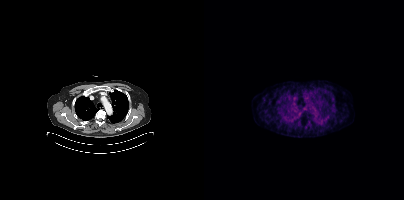
No PSMA-avid tumor lesions on this slice. Two-panel axial: CT | PSMA PET, 68Ga-PSMA tracer. Acquired on Siemens Biograph mCT Flow 20. PET matrix 200×200, 4.1 mm in-plane voxel size.